Two-panel axial: CT | PSMA PET, [68Ga]Ga-PSMA-11 tracer.
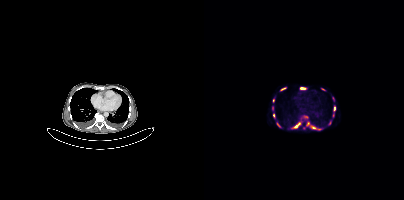
Coordinates are pixels of the whole 404×200 image, on the PET (right) panel. (showing 12 of 15 foci) PSMA-avid tumor lesion bounding boxes (x1, y1, x2, y2): x1=294 y1=122 x2=300 y2=128 | x1=311 y1=126 x2=320 y2=129 | x1=300 y1=87 x2=305 y2=89 | x1=333 y1=106 x2=335 y2=110 | x1=281 y1=88 x2=285 y2=90. Small PSMA-avid foci (2 to 4 PET voxels across) near (center x, center y): (272, 108) | (308, 123) | (279, 126) | (323, 89) | (273, 115) | (333, 115) | (273, 100).